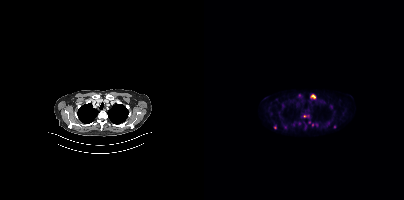
Technique: Left: CT. Right: PSMA PET, same axial level, 18F-PSMA tracer.
Findings: Coordinates are pixels of the whole 404×200 image, on the PET (right) panel. (showing 5 of 8 foci) PSMA-avid tumor lesion bounding box (x0, y0)-(x1, y1): (311, 95)-(315, 98). Small PSMA-avid foci (2 to 4 PET voxels across) near (center x, center y): (304, 116) | (275, 127) | (299, 95) | (312, 124).